- Left: CT. Right: PSMA PET, same axial level, 18F-PSMA tracer
- PET matrix 200×200, 4.1 mm in-plane voxel size
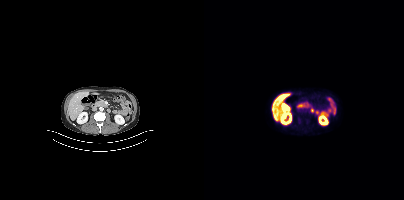
Findings: This slice has no annotated PSMA-avid lesion.